Paired axial CT (left) and PSMA PET (right), 18F tracer. PET matrix 200×200, 4.1 mm in-plane voxel size.
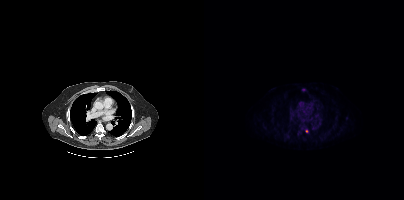
Coordinates are pixels of the whole 404×200 image, on the PET (right) panel. Small PSMA-avid focus (2 to 4 PET voxels across) near (center x, center y): (306, 131).